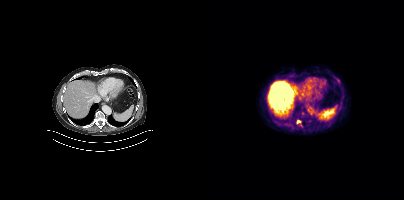
{"modality":"PSMA PET/CT","view":"axial","tracer":"[18F]PSMA-1007","image_size":[404,200],"boxes_on":"pet_panel","coord_format":"x0,y0,x1,y1","lesion_bboxes":[],"small_foci_centers":[[298,121]]}